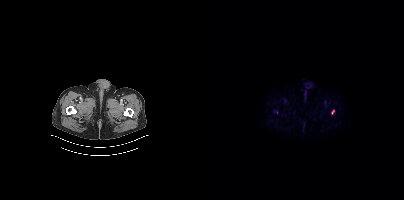
Coordinates are pixels of the whole 404×200 image, on the PET (right) panel. PSMA-avid tumor lesion bounding box (x1, y1, x2, y2): x1=331 y1=110 x2=334 y2=114.